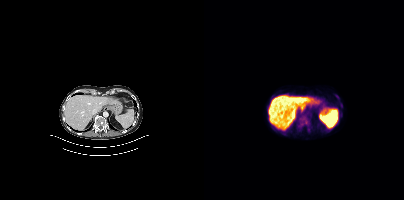
No PSMA-avid tumor lesions on this slice.